- Left: CT. Right: PSMA PET, same axial level, 18F-PSMA tracer
- acquired on GE Discovery 690
- slice 212 of 263
- PET matrix 256×256, 2.7 mm in-plane voxel size
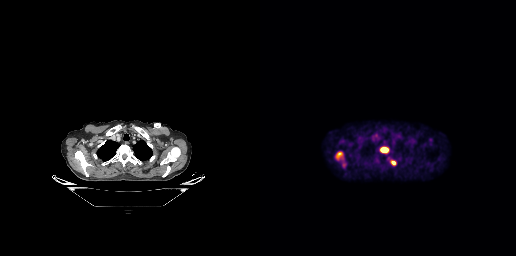
Findings: Coordinates are pixels of the whole 516×256 image, on the PET (right) panel. PSMA-avid tumor lesion bounding boxes (x0, y0)-(x1, y1): (335, 151)-(343, 160) | (380, 147)-(388, 152) | (390, 160)-(396, 165). Small PSMA-avid focus (2 to 4 PET voxels across) near (center x, center y): (344, 165).